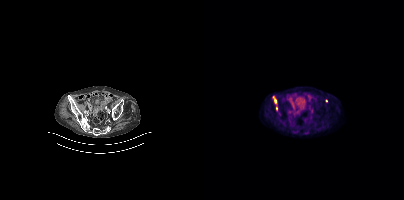
modality: PSMA PET/CT | tracer: 18F | view: axial
Coordinates are pixels of the whole 404×200 image, on the PET (right) panel. (showing 2 of 3 foci) Small PSMA-avid foci (2 to 4 PET voxels across) near (center x, center y): (275, 100) / (276, 108).